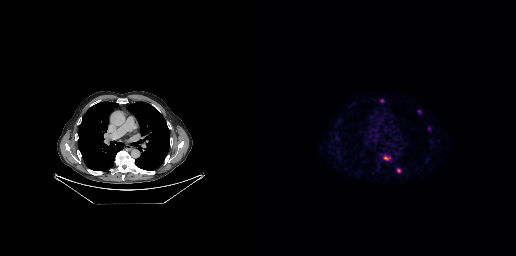
Two-panel axial: CT | PSMA PET, 18F tracer. Slice position z = -228 mm.
Coordinates are pixels of the whole 516×256 image, on the PET (right) panel. PSMA-avid tumor lesion bounding boxes (partial; 1 more focus not listed):
| # | x0 | y0 | x1 | y1 |
|---|---|---|---|---|
| 1 | 384 | 156 | 390 | 160 |
Small PSMA-avid foci (2 to 4 PET voxels across) near (center x, center y): (398, 170); (419, 112).